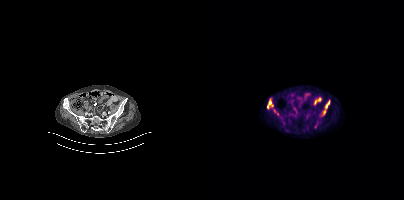
Coordinates are pixels of the whole 404×200 image, on the PET (right) panel. (showing 2 of 4 foci) PSMA-avid tumor lesion bounding boxes (x0,y0,x1,y1): [267,100,273,108]; [325,104,329,108].
modality: PSMA PET/CT | tracer: [18F]PSMA-1007 | view: axial | PET matrix: 200×200